- Paired axial CT (left) and PSMA PET (right), 18F-PSMA tracer
- acquired on Siemens Biograph mCT Flow 20
- slice 59 of 401
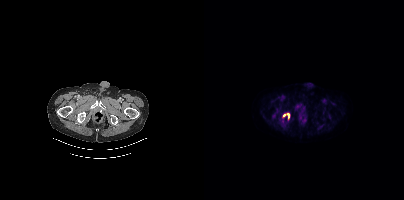
Findings: Coordinates are pixels of the whole 404×200 image, on the PET (right) panel. PSMA-avid tumor lesion bounding box (x0,y0,x1,y1): [287,113,289,117]. Small PSMA-avid focus (2 to 4 PET voxels across) near (center x, center y): (284, 115).